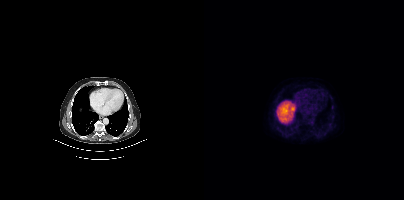
Findings: No PSMA-avid tumor lesions on this slice.
- Left: CT. Right: PSMA PET, same axial level, 18F tracer
- slice position z = -1047 mm
- PET matrix 200×200, 4.1 mm in-plane voxel size